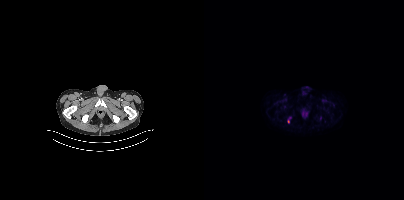
- Two-panel axial: CT | PSMA PET, 18F tracer
- acquired on Siemens Biograph mCT Flow 20
Findings: Coordinates are pixels of the whole 404×200 image, on the PET (right) panel. Small PSMA-avid focus (2 to 4 PET voxels across) near (center x, center y): (288, 121).